Technique: Left: CT. Right: PSMA PET, same axial level, 18F tracer. acquired on GE Discovery 690. slice position z = -645 mm. PET matrix 256×256, 2.7 mm in-plane voxel size.
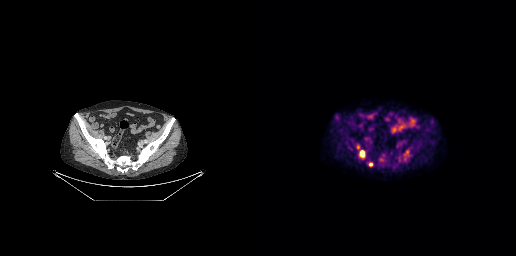
Findings: Coordinates are pixels of the whole 516×256 image, on the PET (right) panel. PSMA-avid tumor lesion bounding box (x1, y1, x2, y2): x1=359 y1=150 x2=364 y2=157. Small PSMA-avid foci (2 to 4 PET voxels across) near (center x, center y): (370, 164) / (358, 147).